Left: CT. Right: PSMA PET, same axial level, [18F]PSMA-1007 tracer. Slice 335 of 427.
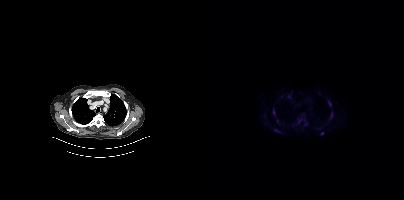
Coordinates are pixels of the whole 404×200 image, on the PET (right) panel. PSMA-avid tumor lesion bounding boxes (partial; 2 more foci not listed):
| # | x0 | y0 | x1 | y1 |
|---|---|---|---|---|
| 1 | 328 | 101 | 331 | 106 |
| 2 | 330 | 112 | 332 | 118 |
| 3 | 273 | 110 | 274 | 114 |
| 4 | 275 | 129 | 279 | 132 |
| 5 | 297 | 119 | 300 | 123 |
Small PSMA-avid foci (2 to 4 PET voxels across) near (center x, center y): (322, 133); (289, 96); (302, 112); (299, 105).